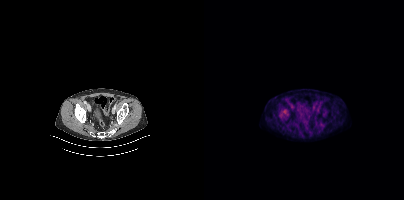
{"image_size":[404,200],"boxes_on":"pet_panel","coord_format":"x0,y0,x1,y1","psma_avid_lesions":false,"modality":"PSMA PET/CT","view":"axial","tracer":"18F-PSMA"}